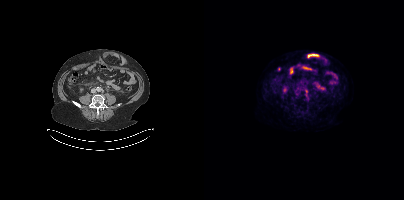
modality: PSMA PET/CT | tracer: 18F-PSMA | view: axial
Coordinates are pixels of the whole 404×200 image, on the PET (right) panel. PSMA-avid tumor lesion bounding box (x0, y0)-(x1, y1): (306, 95)-(309, 99). Small PSMA-avid focus (2 to 4 PET voxels across) near (center x, center y): (306, 91).